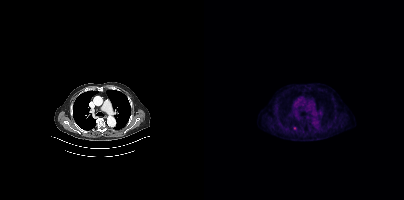
{"modality":"PSMA PET/CT","view":"axial","tracer":"18F","image_size":[404,200],"boxes_on":"pet_panel","coord_format":"x0,y0,x1,y1","lesion_bboxes":[],"small_foci_centers":[[294,128]]}